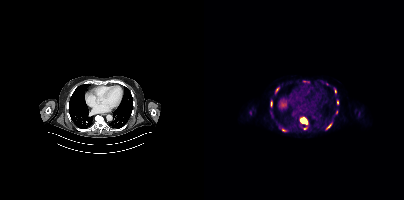
{"modality":"PSMA PET/CT","view":"axial","tracer":"18F-PSMA","image_size":[404,200],"boxes_on":"pet_panel","coord_format":"x0,y0,x1,y1","partial":true,"lesion_bboxes":[[300,117,307,124],[282,129,286,131],[276,88,278,92],[327,124,331,128],[271,101,272,106],[303,127,307,129]],"small_foci_centers":[[337,102],[335,90],[336,112]]}